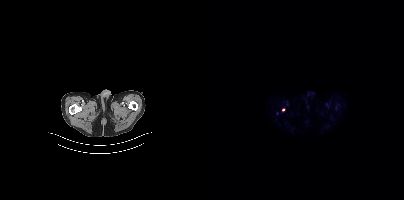
Two-panel axial: CT | PSMA PET, 18F-PSMA tracer. Slice position z = -956 mm. Coordinates are pixels of the whole 404×200 image, on the PET (right) panel. Small PSMA-avid focus (2 to 4 PET voxels across) near (center x, center y): (283, 109).